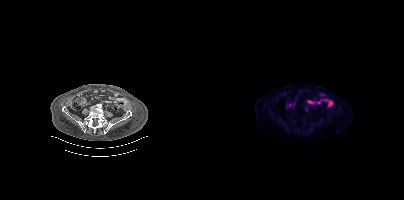
Paired axial CT (left) and PSMA PET (right), 18F-PSMA tracer. Slice position z = -1562 mm. Coordinates are pixels of the whole 404×200 image, on the PET (right) panel. Small PSMA-avid focus (2 to 4 PET voxels across) near (center x, center y): (306, 109).